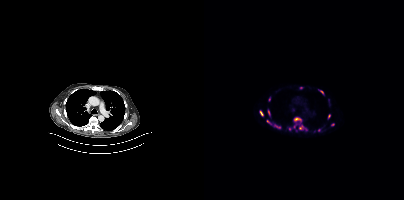
- Paired axial CT (left) and PSMA PET (right), 18F-PSMA tracer
- acquired on Siemens Biograph mCT Flow 20
- slice position z = -364 mm
- PET matrix 200×200, 4.1 mm in-plane voxel size
Findings: Coordinates are pixels of the whole 404×200 image, on the PET (right) panel. (showing 13 of 14 foci) PSMA-avid tumor lesion bounding boxes (x1, y1, x2, y2): x1=294 y1=117 x2=301 y2=121 / x1=260 y1=111 x2=263 y2=115 / x1=319 y1=90 x2=323 y2=94 / x1=268 y1=110 x2=270 y2=115 / x1=328 y1=114 x2=330 y2=118 / x1=275 y1=125 x2=280 y2=127. Small PSMA-avid foci (2 to 4 PET voxels across) near (center x, center y): (300, 127) / (269, 99) / (295, 125) / (332, 124) / (268, 121) / (289, 129) / (318, 130).